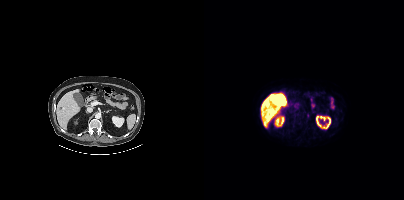
No tumor lesions annotated on this slice.